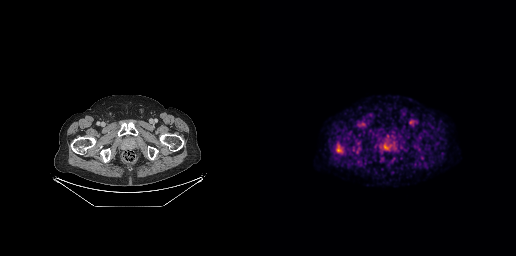
Findings: Coordinates are pixels of the whole 516×256 image, on the PET (right) panel. PSMA-avid tumor lesion bounding box (x1, y1, x2, y2): x1=336 y1=145 x2=343 y2=153.
Technique: Paired axial CT (left) and PSMA PET (right), 18F-PSMA tracer. slice position z = -707 mm.